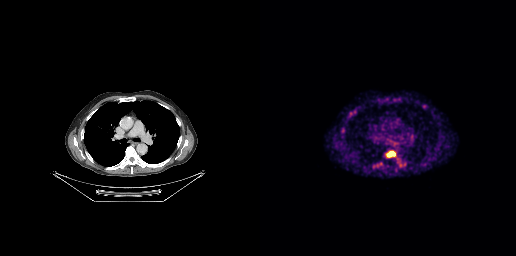
Two-panel axial: CT | PSMA PET, 68Ga tracer. Slice 185 of 263.
Coordinates are pixels of the whole 516×256 image, on the PET (right) panel. PSMA-avid tumor lesion bounding boxes:
| # | x0 | y0 | x1 | y1 |
|---|---|---|---|---|
| 1 | 387 | 151 | 395 | 156 |